Left: CT. Right: PSMA PET, same axial level, 68Ga-PSMA tracer. Slice position z = -748 mm.
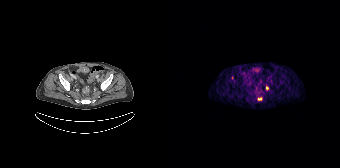
Coordinates are pixels of the whole 340×168 image, on the PET (right) panel. PSMA-avid tumor lesion bounding boxes:
| # | x0 | y0 | x1 | y1 |
|---|---|---|---|---|
| 1 | 258 | 97 | 262 | 100 |
Small PSMA-avid foci (2 to 4 PET voxels across) near (center x, center y): (267, 87); (232, 77).